modality: PSMA PET/CT | tracer: [18F]PSMA-1007 | view: axial | PET matrix: 200×200
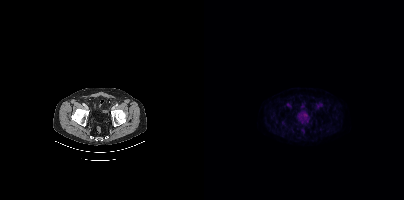
No PSMA-avid tumor lesions on this slice.